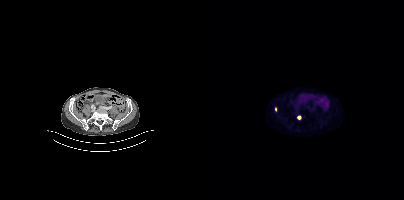
{"modality":"PSMA PET/CT","view":"axial","tracer":"18F-PSMA","image_size":[404,200],"boxes_on":"pet_panel","coord_format":"x0,y0,x1,y1","lesion_bboxes":[[275,107,276,111]],"small_foci_centers":[[298,117]]}